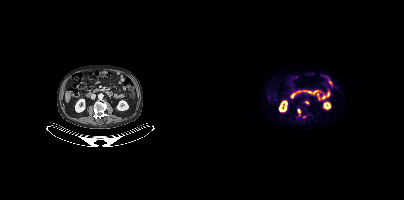
{"modality":"PSMA PET/CT","view":"axial","tracer":"18F-PSMA","image_size":[404,200],"boxes_on":"pet_panel","coord_format":"x0,y0,x1,y1","partial":true,"lesion_bboxes":[[298,109,300,115]],"small_foci_centers":[[304,116]]}